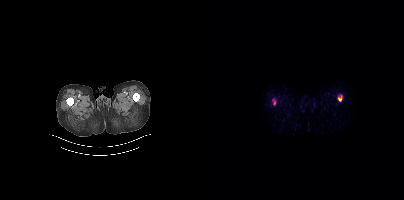
No PSMA-avid tumor lesions on this slice.